modality: PSMA PET/CT | tracer: 18F-PSMA | view: axial | PET matrix: 200×200
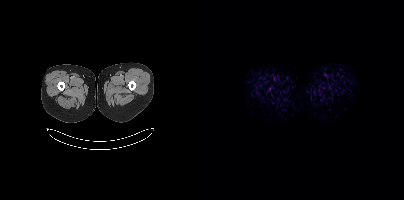
No PSMA-avid tumor lesions on this slice.